Technique: Left: CT. Right: PSMA PET, same axial level, 18F-PSMA tracer. acquired on Siemens Biograph mCT Flow 20. slice position z = -1052 mm.
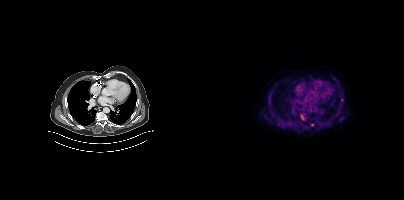
Findings: Coordinates are pixels of the whole 404×200 image, on the PET (right) panel. PSMA-avid tumor lesion bounding box (x0,y0,x1,y1): [300,115,304,119]. Small PSMA-avid foci (2 to 4 PET voxels across) near (center x, center y): (278, 123); (312, 125); (341, 118).